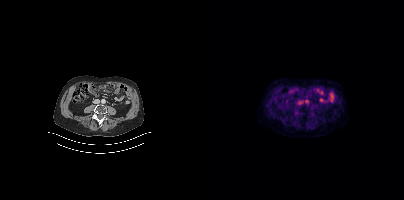
No tumor lesions annotated on this slice. Paired axial CT (left) and PSMA PET (right), 18F tracer. Slice position z = -620 mm.